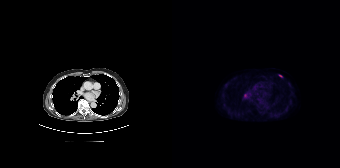
Coordinates are pixels of the whole 340×168 image, on the PET (right) panel. Small PSMA-avid focus (2 to 4 PET voxels across) near (center x, center y): (280, 75). Left: CT. Right: PSMA PET, same axial level, [18F]PSMA-1007 tracer. Slice position z = -818 mm.